- Left: CT. Right: PSMA PET, same axial level, 18F tracer
- acquired on Siemens Biograph mCT Flow 20
- slice position z = -1170 mm
- PET matrix 200×200, 4.1 mm in-plane voxel size
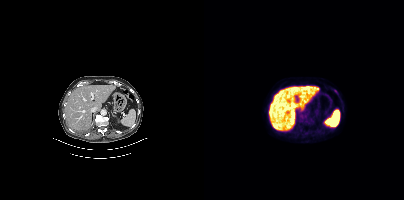
Findings: Coordinates are pixels of the whole 404×200 image, on the PET (right) panel. PSMA-avid tumor lesion bounding box (x1, y1, x2, y2): x1=334 y1=89 x2=337 y2=93.